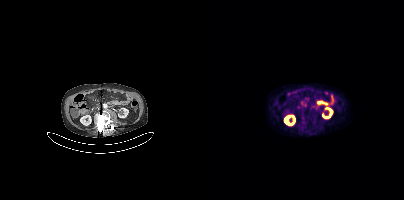
This slice has no annotated PSMA-avid lesion. Paired axial CT (left) and PSMA PET (right), 18F-PSMA tracer. PET matrix 200×200, 4.1 mm in-plane voxel size.